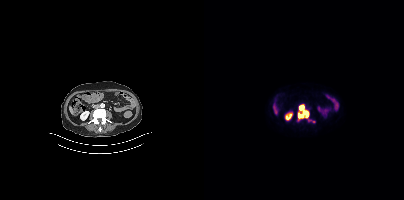
Coordinates are pixels of the whole 404×200 image, on the PET (right) panel. PSMA-avid tumor lesion bounding boxes:
| # | x0 | y0 | x1 | y1 |
|---|---|---|---|---|
| 1 | 298 | 105 | 308 | 118 |
Paired axial CT (left) and PSMA PET (right), [18F]PSMA-1007 tracer. Acquired on Siemens Biograph mCT Flow 20. PET matrix 200×200, 4.1 mm in-plane voxel size.